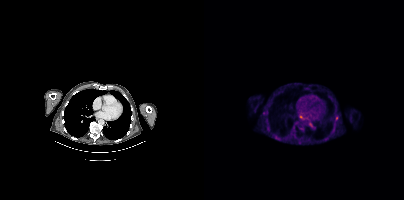
Coordinates are pixels of the whole 404×200 image, on the PET (right) panel. (showing 2 of 3 foci) PSMA-avid tumor lesion bounding box (x0, y0)-(x1, y1): (335, 116)-(338, 120). Small PSMA-avid focus (2 to 4 PET voxels across) near (center x, center y): (300, 142).